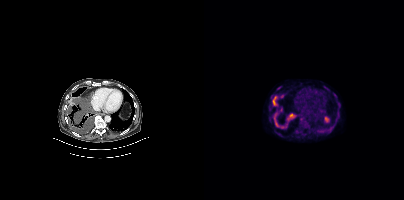
Coordinates are pixels of the whole 404×200 image, on the PET (right) panel. PSMA-avid tumor lesion bounding boxes (x1, y1, x2, y2): x1=272 y1=96 x2=277 y2=105; x1=273 y1=117 x2=283 y2=128; x1=287 y1=114 x2=295 y2=121; x1=304 y1=121 x2=307 y2=127. Small PSMA-avid focus (2 to 4 PET voxels across) near (center x, center y): (301, 122). Paired axial CT (left) and PSMA PET (right), 18F tracer. Slice 271 of 452.